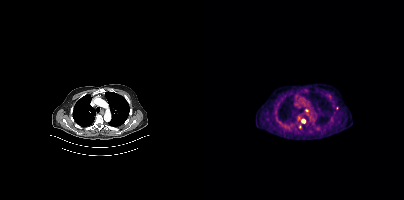
Coordinates are pixels of the whole 404×200 image, on the PET (right) panel. (showing 3 of 4 foci) PSMA-avid tumor lesion bounding box (x1, y1, x2, y2): x1=301 y1=119 x2=305 y2=123. Small PSMA-avid foci (2 to 4 PET voxels across) near (center x, center y): (306, 110); (299, 126).